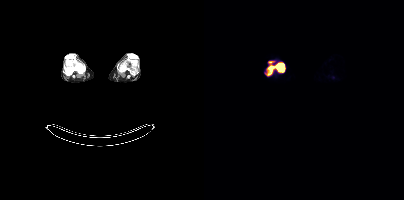
Coordinates are pixels of the whole 404×200 image, on the PET (right) panel. PSMA-avid tumor lesion bounding box (x1, y1, x2, y2): x1=268 y1=61 x2=285 y2=75.